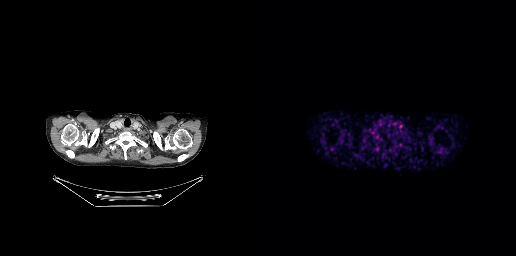
- Two-panel axial: CT | PSMA PET, [68Ga]Ga-PSMA-11 tracer
- slice 155 of 189
Findings: This slice has no annotated PSMA-avid lesion.